Technique: Left: CT. Right: PSMA PET, same axial level, [68Ga]Ga-PSMA-11 tracer. acquired on Siemens Biograph 64-4R TruePoint. slice position z = -998 mm.
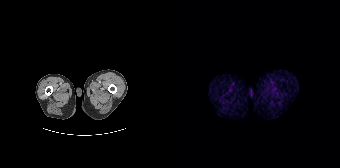
Findings: No PSMA-avid tumor lesions on this slice.